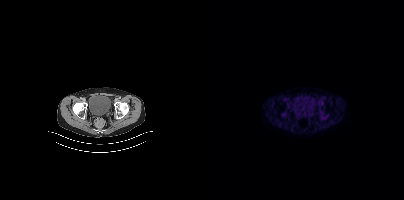
Negative for PSMA-avid disease on this slice. Paired axial CT (left) and PSMA PET (right), 18F tracer. Acquired on Siemens Biograph mCT Flow 20. PET matrix 200×200, 4.1 mm in-plane voxel size.